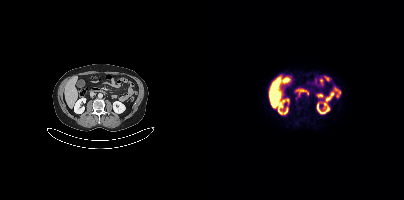
modality: PSMA PET/CT | tracer: 18F-PSMA | view: axial | PET matrix: 200×200
Coordinates are pixels of the whole 404×200 image, on the PET (right) panel. PSMA-avid tumor lesion bounding box (x1, y1, x2, y2): x1=296 y1=94 x2=300 y2=99. Small PSMA-avid focus (2 to 4 PET voxels across) near (center x, center y): (308, 94).